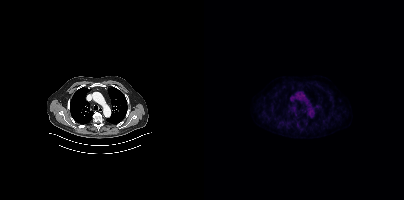
This slice has no annotated PSMA-avid lesion. Left: CT. Right: PSMA PET, same axial level, [18F]PSMA-1007 tracer. Slice position z = -508 mm. PET matrix 200×200, 4.1 mm in-plane voxel size.